Left: CT. Right: PSMA PET, same axial level, 18F tracer. Slice position z = -756 mm. PET matrix 200×200, 4.1 mm in-plane voxel size.
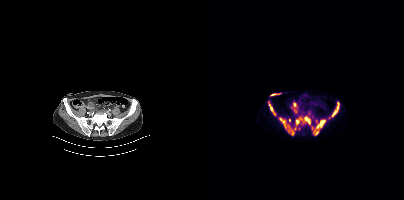
Coordinates are pixels of the whole 404×200 image, on the PET (right) panel. PSMA-avid tumor lesion bounding boxes (partial; 1 more focus not listed):
| # | x0 | y0 | x1 | y1 |
|---|---|---|---|---|
| 1 | 278 | 117 | 293 | 134 |
| 2 | 268 | 103 | 276 | 116 |
| 3 | 316 | 120 | 325 | 128 |
| 4 | 303 | 116 | 310 | 124 |
| 5 | 332 | 102 | 339 | 116 |
| 6 | 296 | 117 | 302 | 125 |
Small PSMA-avid foci (2 to 4 PET voxels across) near (center x, center y): (317, 133); (289, 119); (294, 128).